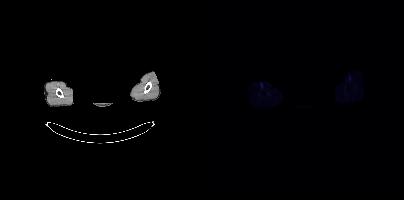
redaction: head region blacked out before release | modality: PSMA PET/CT | tracer: 18F-PSMA | view: axial
No PSMA-avid tumor lesions on this slice.